Technique: Two-panel axial: CT | PSMA PET, 18F-PSMA tracer. acquired on Siemens Biograph mCT Flow 20. PET matrix 200×200, 4.1 mm in-plane voxel size.
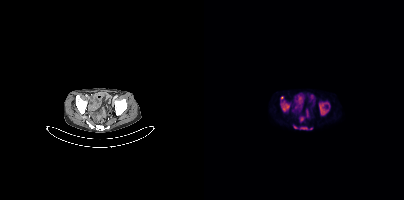
Findings: Coordinates are pixels of the whole 404×200 image, on the PET (right) panel. PSMA-avid tumor lesion bounding boxes (x0, y0)-(x1, y1): (319, 102)-(329, 115) / (281, 101)-(289, 111) / (300, 127)-(307, 129). Small PSMA-avid foci (2 to 4 PET voxels across) near (center x, center y): (282, 97) / (295, 127) / (311, 128).